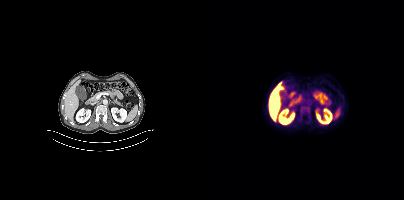
{"modality":"PSMA PET/CT","view":"axial","tracer":"[18F]PSMA-1007","image_size":[404,200],"boxes_on":"pet_panel","coord_format":"x0,y0,x1,y1","psma_avid_lesions":false}